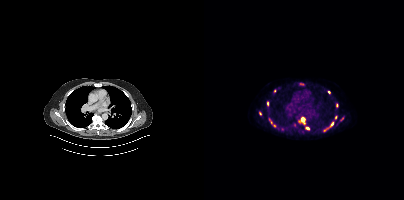
Findings: Coordinates are pixels of the whole 404×200 image, on the PET (right) panel. (showing 10 of 11 foci) PSMA-avid tumor lesion bounding boxes (x0, y0)-(x1, y1): (298, 117)-(305, 124); (305, 127)-(309, 129). Small PSMA-avid foci (2 to 4 PET voxels across) near (center x, center y): (332, 123); (267, 103); (329, 92); (336, 105); (335, 117); (274, 90); (260, 113); (274, 125).
- Left: CT. Right: PSMA PET, same axial level, 18F tracer
- slice position z = -502 mm